modality: PSMA PET/CT | tracer: 18F | view: axial
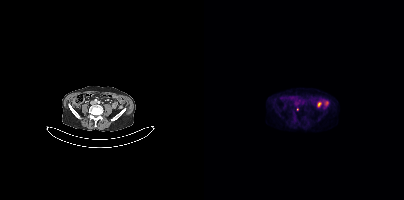
Coordinates are pixels of the whole 404×200 image, on the PET (right) panel. Small PSMA-avid focus (2 to 4 PET voxels across) near (center x, center y): (297, 109).